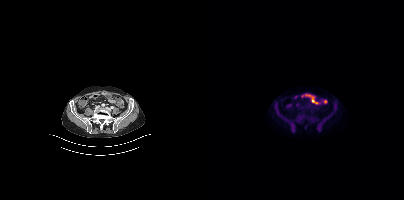
Technique: Two-panel axial: CT | PSMA PET, 18F tracer. slice position z = -683 mm.
Findings: No tumor lesions annotated on this slice.